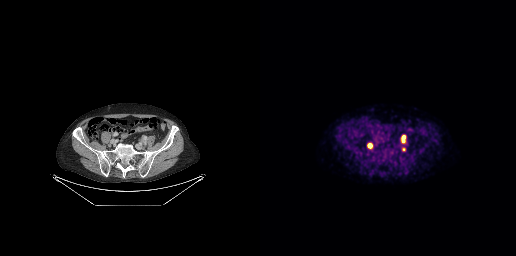
modality: PSMA PET/CT | tracer: 18F-PSMA | view: axial | PET matrix: 256×256
Coordinates are pixels of the whole 516×256 image, on the PET (right) panel. PSMA-avid tumor lesion bounding box (x1, y1, x2, y2): x1=402 y1=136 x2=404 y2=141. Small PSMA-avid foci (2 to 4 PET voxels across) near (center x, center y): (369, 145) | (403, 149).